- Left: CT. Right: PSMA PET, same axial level, 18F-PSMA tracer
- slice 323 of 403
- PET matrix 200×200, 4.1 mm in-plane voxel size
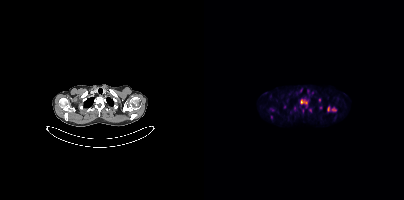
Findings: Coordinates are pixels of the whole 404×200 image, on the PET (right) panel. (showing 7 of 10 foci) PSMA-avid tumor lesion bounding boxes (x0, y0)-(x1, y1): (300, 99)-(308, 107) / (327, 106)-(336, 111). Small PSMA-avid foci (2 to 4 PET voxels across) near (center x, center y): (310, 110) / (319, 100) / (320, 107) / (284, 106) / (271, 116).